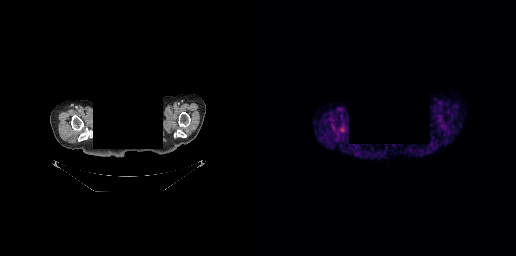
{"modality":"PSMA PET/CT","view":"axial","tracer":"[68Ga]Ga-PSMA-11","image_size":[516,256],"boxes_on":"pet_panel","coord_format":"x0,y0,x1,y1","de-identification":"facial region redacted","psma_avid_lesions":false}